modality: PSMA PET/CT | tracer: 18F | view: axial
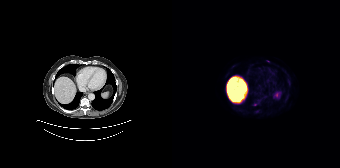
Coordinates are pixels of the whole 340×168 image, on the PET (right) panel. (showing 1 of 2 foci) Small PSMA-avid focus (2 to 4 PET voxels across) near (center x, center y): (255, 104).